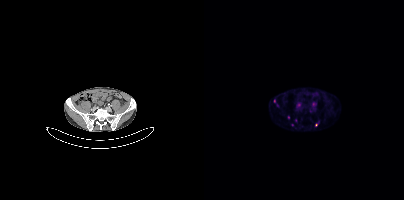
Findings: Coordinates are pixels of the whole 404×200 image, on the PET (right) panel. (showing 2 of 6 foci) PSMA-avid tumor lesion bounding box (x0, y0)-(x1, y1): (297, 103)-(300, 107). Small PSMA-avid focus (2 to 4 PET voxels across) near (center x, center y): (292, 125).
Technique: Left: CT. Right: PSMA PET, same axial level, 68Ga-PSMA tracer.